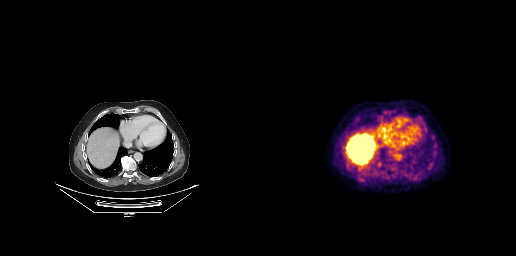
Technique: Left: CT. Right: PSMA PET, same axial level, 18F-PSMA tracer.
Findings: This slice has no annotated PSMA-avid lesion.